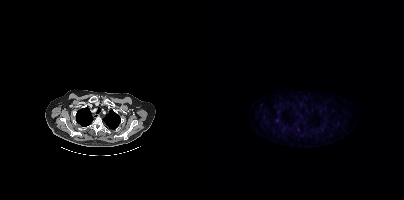
Only PSMA-avid lesion pieces thinner than 2 PET voxels on this slice (not listed).